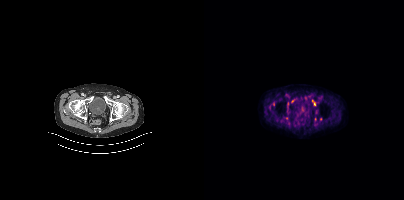
Two-panel axial: CT | PSMA PET, 18F-PSMA tracer. Slice position z = -853 mm. Coordinates are pixels of the whole 404×200 image, on the PET (right) panel. (showing 3 of 4 foci) Small PSMA-avid foci (2 to 4 PET voxels across) near (center x, center y): (320, 119); (314, 104); (315, 119).